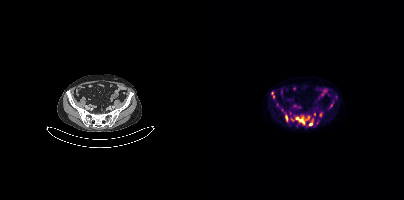
Coordinates are pixels of the whole 404×200 image, on the PET (right) panel. (showing 7 of 10 foci) PSMA-avid tumor lesion bounding boxes (x0, y0)-(x1, y1): (295, 116)-(309, 124); (285, 115)-(287, 121); (309, 120)-(312, 125); (271, 92)-(274, 97). Small PSMA-avid foci (2 to 4 PET voxels across) near (center x, center y): (331, 105); (320, 114); (292, 119).